modality: PSMA PET/CT | tracer: [18F]PSMA-1007 | view: axial
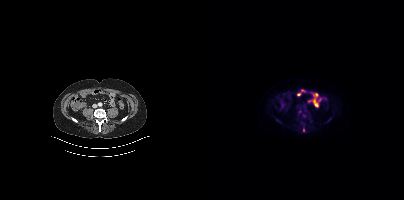
Coordinates are pixels of the whole 404×200 image, on the PET (right) panel. Small PSMA-avid foci (2 to 4 PET voxels across) near (center x, center y): (303, 129), (299, 112), (304, 115).